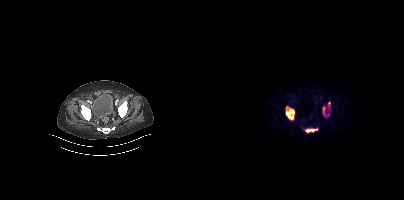
This slice has no annotated PSMA-avid lesion.